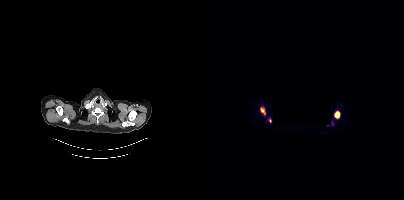
{"modality":"PSMA PET/CT","view":"axial","tracer":"18F","image_size":[404,200],"boxes_on":"pet_panel","coord_format":"x0,y0,x1,y1","deidentification":"privacy mask (black rectangle)","partial":true,"lesion_bboxes":[[334,111,339,118],[261,108,265,113]]}